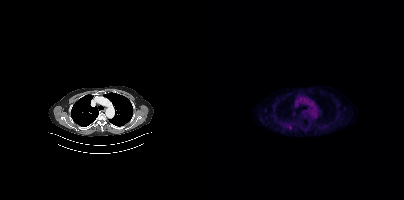
Paired axial CT (left) and PSMA PET (right), [18F]PSMA-1007 tracer. Slice 315 of 423. PET matrix 200×200, 4.1 mm in-plane voxel size. Coordinates are pixels of the whole 404×200 image, on the PET (right) panel. Small PSMA-avid focus (2 to 4 PET voxels across) near (center x, center y): (290, 126).